Left: CT. Right: PSMA PET, same axial level, 18F-PSMA tracer. Acquired on Siemens Biograph mCT Flow 20. PET matrix 200×200, 4.1 mm in-plane voxel size.
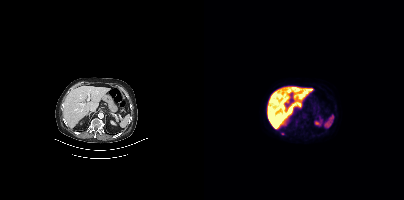
Coordinates are pixels of the whole 404×200 image, on the PET (right) panel. Small PSMA-avid focus (2 to 4 PET voxels across) near (center x, center y): (282, 133).